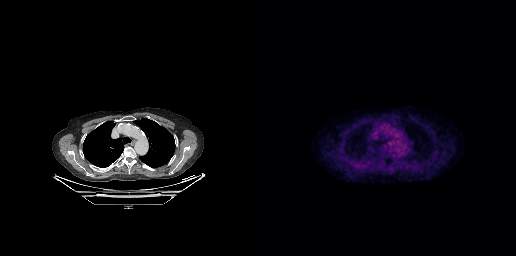
{"image_size":[516,256],"boxes_on":"pet_panel","coord_format":"x0,y0,x1,y1","psma_avid_lesions":false,"modality":"PSMA PET/CT","view":"axial","tracer":"18F-PSMA"}